Technique: Two-panel axial: CT | PSMA PET, 18F-PSMA tracer. PET matrix 200×200, 4.1 mm in-plane voxel size.
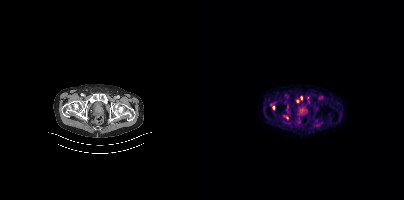
Findings: Coordinates are pixels of the whole 404×200 image, on the PET (right) panel. (showing 3 of 4 foci) Small PSMA-avid foci (2 to 4 PET voxels across) near (center x, center y): (297, 101) | (273, 107) | (301, 98).